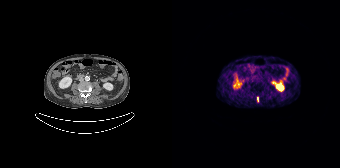
Paired axial CT (left) and PSMA PET (right), 68Ga-PSMA tracer. PET matrix 168×168, 4.1 mm in-plane voxel size. Coordinates are pixels of the whole 340×168 image, on the PET (right) panel. PSMA-avid tumor lesion bounding box (x0, y0)-(x1, y1): (257, 97)-(258, 101).